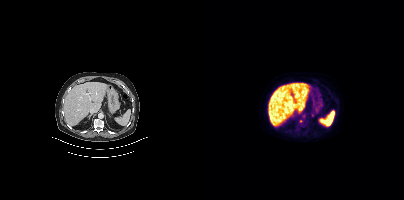
Findings: Coordinates are pixels of the whole 404×200 image, on the PET (right) panel. Small PSMA-avid focus (2 to 4 PET voxels across) near (center x, center y): (300, 121).
- Two-panel axial: CT | PSMA PET, 18F tracer
- slice 203 of 381